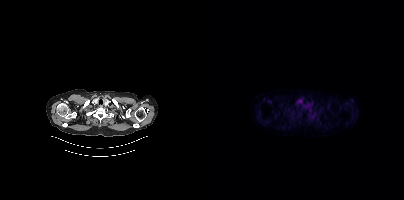
Two-panel axial: CT | PSMA PET, [18F]PSMA-1007 tracer. Slice 362 of 425. No tumor lesions annotated on this slice.